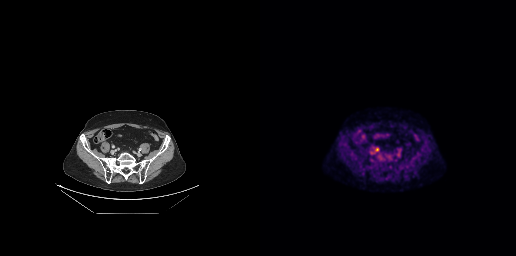
Only PSMA-avid lesion pieces thinner than 2 PET voxels on this slice (not listed).